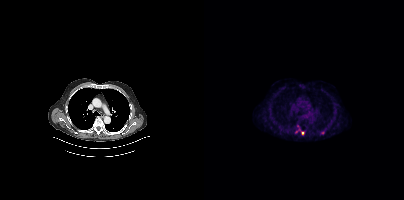
Two-panel axial: CT | PSMA PET, 18F tracer. Acquired on Siemens Biograph mCT Flow 20. PET matrix 200×200, 4.1 mm in-plane voxel size. Coordinates are pixels of the whole 404×200 image, on the PET (right) panel. Small PSMA-avid foci (2 to 4 PET voxels across) near (center x, center y): (302, 133); (322, 132).